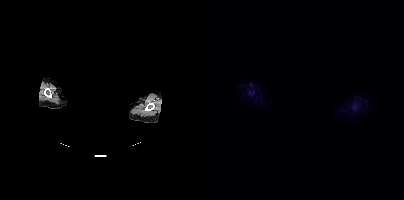
No PSMA-avid tumor lesions on this slice. Head region blanked for anonymization (face removed). Paired axial CT (left) and PSMA PET (right), [18F]PSMA-1007 tracer. Acquired on Siemens Biograph mCT Flow 20.